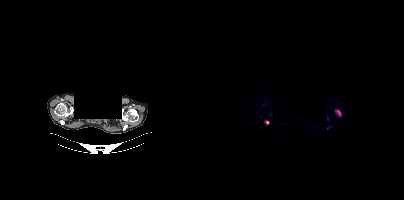
- Paired axial CT (left) and PSMA PET (right), 18F-PSMA tracer
- slice position z = -256 mm
- PET matrix 200×200, 4.1 mm in-plane voxel size
- a rectangle over the head was blacked out to remove identifiable facial features
Findings: Coordinates are pixels of the whole 404×200 image, on the PET (right) panel. PSMA-avid tumor lesion bounding boxes (x0, y0)-(x1, y1): (335, 109)-(341, 115); (264, 120)-(269, 124).